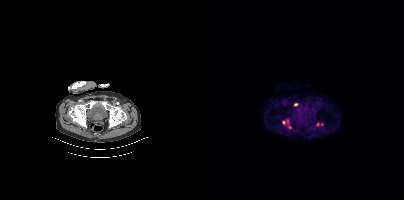
Coordinates are pixels of the whole 404×200 image, on the PET (right) panel. PSMA-avid tumor lesion bounding boxes (x0,y0,x1,y1): [316,122,323,126] [282,120,288,124] [294,103,298,106]. Small PSMA-avid focus (2 to 4 PET voxels across) near (center x, center y): (289, 127).